modality: PSMA PET/CT | tracer: 68Ga-PSMA | view: axial | PET matrix: 256×256
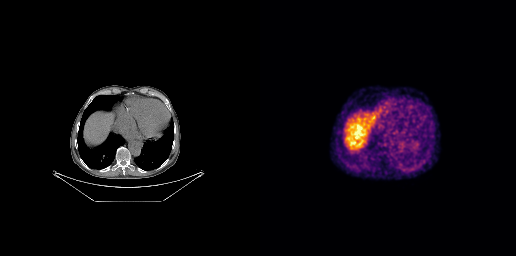
This slice has no annotated PSMA-avid lesion.